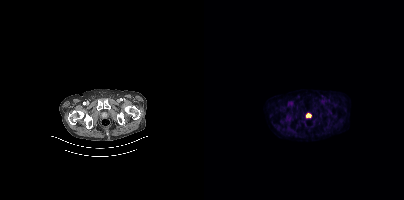
- Left: CT. Right: PSMA PET, same axial level, 18F tracer
- slice position z = -1468 mm
- PET matrix 200×200, 4.1 mm in-plane voxel size
Findings: Coordinates are pixels of the whole 404×200 image, on the PET (right) panel. PSMA-avid tumor lesion bounding box (x1, y1, x2, y2): x1=306 y1=113 x2=311 y2=117.